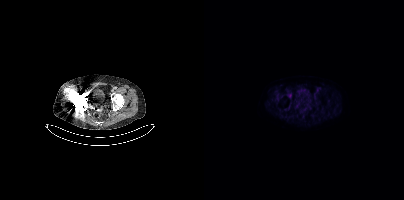
No tumor lesions annotated on this slice.